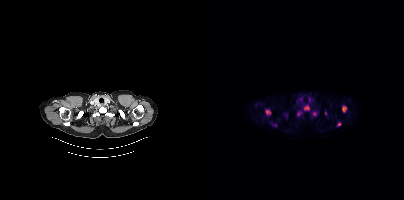
Technique: Left: CT. Right: PSMA PET, same axial level, 18F-PSMA tracer. PET matrix 200×200, 4.1 mm in-plane voxel size.
Findings: Coordinates are pixels of the whole 404×200 image, on the PET (right) panel. PSMA-avid tumor lesion bounding boxes (x0, y0)-(x1, y1): (265, 109)-(270, 114) | (342, 106)-(346, 111) | (304, 106)-(309, 110) | (325, 111)-(326, 115). Small PSMA-avid foci (2 to 4 PET voxels across) near (center x, center y): (338, 124) | (275, 125) | (314, 113) | (298, 114).